modality: PSMA PET/CT | tracer: 68Ga-PSMA | view: axial
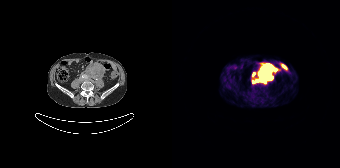
Coordinates are pixels of the whole 340×168 image, on the PET (right) panel. PSMA-avid tumor lesion bounding box (x1, y1, x2, y2): x1=256 y1=64 x2=277 y2=82. Small PSMA-avid foci (2 to 4 PET voxels across) near (center x, center y): (253, 74) | (253, 81).